Left: CT. Right: PSMA PET, same axial level, 18F tracer. PET matrix 200×200, 4.1 mm in-plane voxel size.
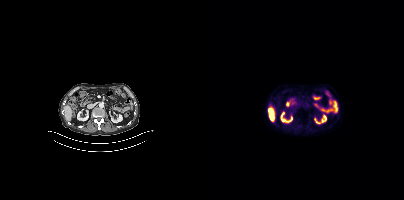
No PSMA-avid tumor lesions on this slice.